- Two-panel axial: CT | PSMA PET, 18F tracer
- slice position z = -1019 mm
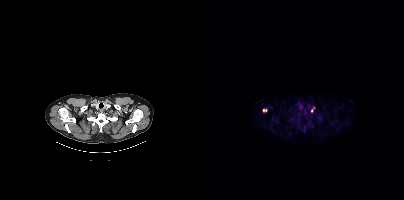
Findings: Coordinates are pixels of the whole 404×200 image, on the PET (right) panel. (showing 2 of 3 foci) PSMA-avid tumor lesion bounding box (x0,y0,x1,y1): [262,108,267,112]. Small PSMA-avid focus (2 to 4 PET voxels across) near (center x, center y): (311, 110).